Technique: Left: CT. Right: PSMA PET, same axial level, [18F]PSMA-1007 tracer. acquired on Siemens Biograph mCT Flow 20. slice position z = -738 mm.
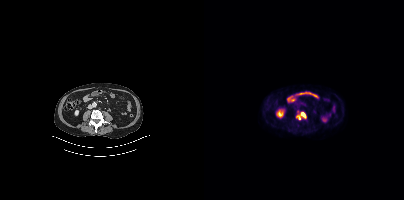
Findings: Coordinates are pixels of the whole 404×200 image, on the PET (right) panel. PSMA-avid tumor lesion bounding box (x0,y0,x1,y1): [301,112,305,117]. Small PSMA-avid focus (2 to 4 PET voxels across) near (center x, center y): (299, 118).